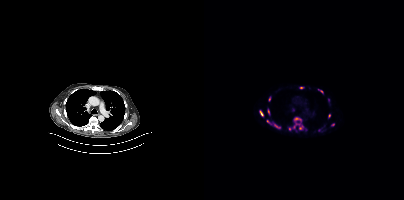
Left: CT. Right: PSMA PET, same axial level, 18F tracer. Slice position z = -366 mm.
Coordinates are pixels of the whole 404×200 image, on the PET (right) panel. PSMA-avid tumor lesion bounding boxes (partial; 1 more focus not listed):
| # | x0 | y0 | x1 | y1 |
|---|---|---|---|---|
| 1 | 294 | 118 | 300 | 121 |
| 2 | 260 | 110 | 263 | 116 |
| 3 | 274 | 124 | 279 | 128 |
| 4 | 293 | 123 | 296 | 128 |
| 5 | 318 | 89 | 323 | 93 |
| 6 | 267 | 109 | 269 | 114 |
| 7 | 269 | 97 | 270 | 101 |
Small PSMA-avid foci (2 to 4 PET voxels across) near (center x, center y): (329, 115); (300, 127); (301, 87); (289, 129); (333, 124); (267, 121).